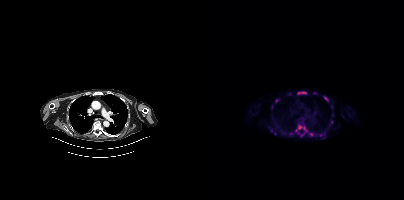
Coordinates are pixels of the whole 404×200 image, on the PET (right) panel. (showing 9 of 12 foci) PSMA-avid tumor lesion bounding boxes (x0, y0)-(x1, y1): (298, 125)-(313, 136) | (318, 132)-(325, 138) | (271, 129)-(276, 134) | (324, 96)-(328, 101) | (302, 92)-(306, 93). Small PSMA-avid foci (2 to 4 PET voxels across) near (center x, center y): (276, 100) | (291, 133) | (315, 92) | (298, 92).